Two-panel axial: CT | PSMA PET, 18F-PSMA tracer. Acquired on Siemens Biograph mCT Flow 20. Slice position z = -1167 mm. PET matrix 200×200, 4.1 mm in-plane voxel size.
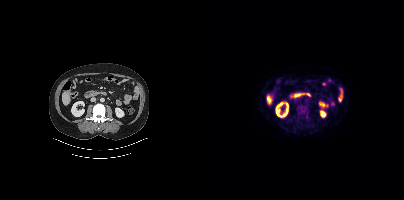
Coordinates are pixels of the whole 404×200 image, on the PET (right) panel. PSMA-avid tumor lesion bounding box (x0,y0,x1,y1): [297,103,308,119]. Small PSMA-avid foci (2 to 4 PET voxels across) near (center x, center y): (301, 123) (297, 120).